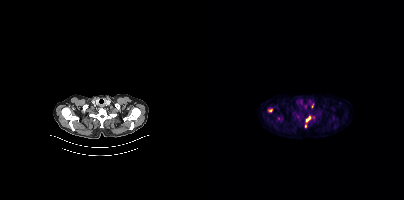
modality: PSMA PET/CT | tracer: 18F-PSMA | view: axial | PET matrix: 200×200
Coordinates are pixels of the whole 404×200 image, on the PET (right) panel. (showing 3 of 4 foci) PSMA-avid tumor lesion bounding box (x0, y0)-(x1, y1): (306, 116)-(310, 122). Small PSMA-avid foci (2 to 4 PET voxels across) near (center x, center y): (270, 110) | (305, 125).